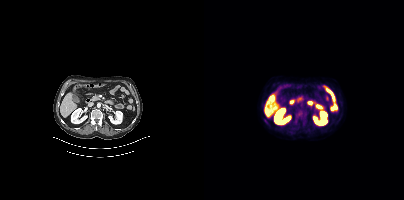
No PSMA-avid tumor lesions on this slice.